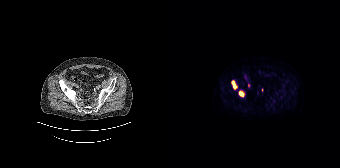
Coordinates are pixels of the whole 340×168 image, on the PET (right) panel. (showing 3 of 4 foci) PSMA-avid tumor lesion bounding boxes (x1, y1, x2, y2): x1=231 y1=80 x2=237 y2=89; x1=238 y1=90 x2=244 y2=97. Small PSMA-avid focus (2 to 4 PET voxels across) near (center x, center y): (248, 85). Two-panel axial: CT | PSMA PET, 18F tracer. Acquired on Siemens Biograph 64-4R TruePoint.